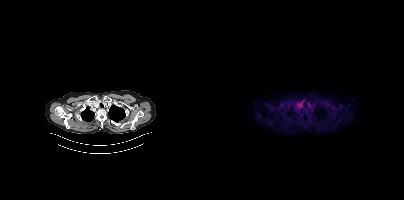
{"modality":"PSMA PET/CT","view":"axial","tracer":"[18F]PSMA-1007","image_size":[404,200],"boxes_on":"pet_panel","coord_format":"x0,y0,x1,y1","psma_avid_lesions":false}